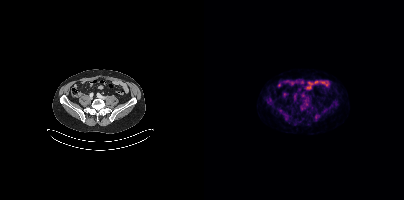
{"modality":"PSMA PET/CT","view":"axial","tracer":"18F-PSMA","image_size":[404,200],"boxes_on":"pet_panel","coord_format":"x0,y0,x1,y1","psma_avid_lesions":false}